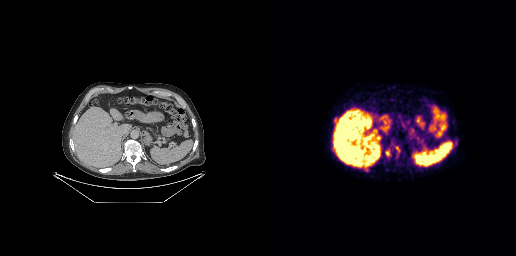
Two-panel axial: CT | PSMA PET, 18F tracer. Acquired on GE Discovery 690. Coordinates are pixels of the whole 516×256 image, on the PET (right) panel. PSMA-avid tumor lesion bounding box (x1, y1, x2, y2): x1=386 y1=151 x2=389 y2=155. Small PSMA-avid focus (2 to 4 PET voxels across) near (center x, center y): (396, 147).